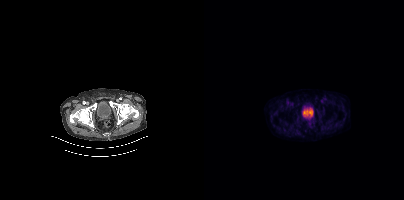
No PSMA-avid tumor lesions on this slice.